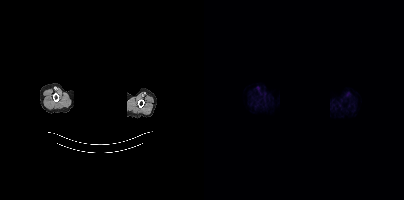
{"modality":"PSMA PET/CT","view":"axial","tracer":"[18F]PSMA-1007","image_size":[404,200],"boxes_on":"pet_panel","coord_format":"x0,y0,x1,y1","deidentification":"head region blacked out before release","psma_avid_lesions":false}